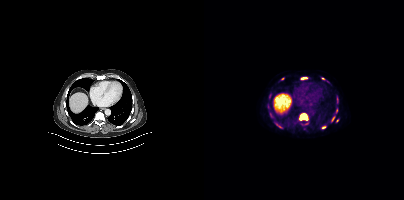
- Two-panel axial: CT | PSMA PET, [18F]PSMA-1007 tracer
- acquired on Siemens Biograph mCT Flow 20
- PET matrix 200×200, 4.1 mm in-plane voxel size
Findings: Coordinates are pixels of the whole 404×200 image, on the PET (right) panel. (showing 9 of 12 foci) PSMA-avid tumor lesion bounding boxes (x0,y0,x1,y1): [300,113,307,119]; [301,77,307,79]; [278,125,282,128]; [321,126,325,128]. Small PSMA-avid foci (2 to 4 PET voxels across) near (center x, center y): (282, 78); (336, 110); (323, 78); (333, 118); (337, 120).